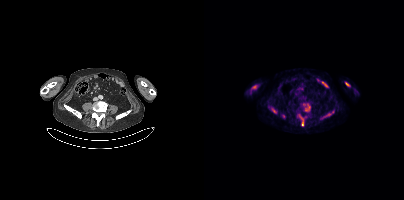
Findings: Coordinates are pixels of the whole 404×200 image, on the PET (right) panel. PSMA-avid tumor lesion bounding boxes (x0, y0)-(x1, y1): (303, 103)-(310, 111) | (298, 114)-(304, 126) | (322, 113)-(330, 118) | (271, 108)-(276, 113) | (345, 82)-(349, 86). Small PSMA-avid focus (2 to 4 PET voxels across) near (center x, center y): (283, 116).
- Left: CT. Right: PSMA PET, same axial level, [18F]PSMA-1007 tracer
- PET matrix 200×200, 4.1 mm in-plane voxel size